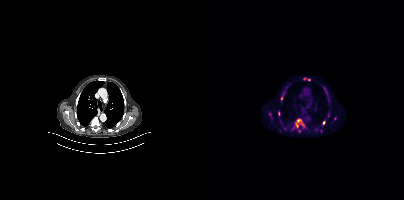
Paired axial CT (left) and PSMA PET (right), 18F tracer. Slice position z = -1019 mm.
Coordinates are pixels of the whole 404×200 image, on the PET (right) panel. PSMA-avid tumor lesion bounding boxes (partial; 5 more foci not listed):
| # | x0 | y0 | x1 | y1 |
|---|---|---|---|---|
| 1 | 291 | 118 | 306 | 132 |
| 2 | 268 | 112 | 272 | 118 |
| 3 | 322 | 119 | 325 | 124 |
| 4 | 278 | 111 | 280 | 116 |
| 5 | 303 | 78 | 310 | 80 |
Small PSMA-avid foci (2 to 4 PET voxels across) near (center x, center y): (281, 98); (328, 116).